Two-panel axial: CT | PSMA PET, [18F]PSMA-1007 tracer. Acquired on Siemens Biograph mCT Flow 20. Slice position z = -352 mm. PET matrix 200×200, 4.1 mm in-plane voxel size. De-identified by setting a box covering the face to black before release.
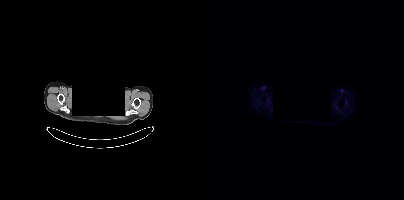
Negative for PSMA-avid disease on this slice.